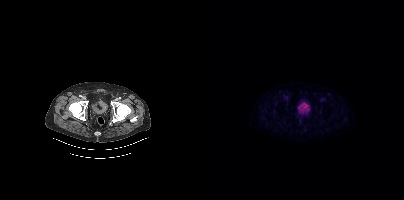
Negative for PSMA-avid disease on this slice.